Paired axial CT (left) and PSMA PET (right), 68Ga-PSMA tracer. Slice position z = -443 mm. PET matrix 256×256, 2.7 mm in-plane voxel size.
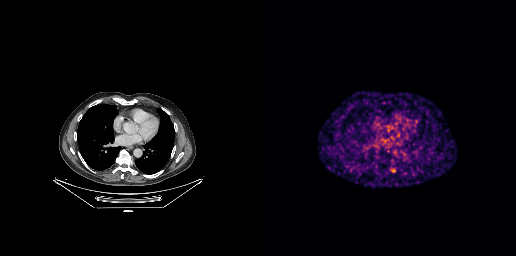
Coordinates are pixels of the whole 516×256 image, on the PET (right) panel. PSMA-avid tumor lesion bounding boxes:
| # | x0 | y0 | x1 | y1 |
|---|---|---|---|---|
| 1 | 389 | 167 | 395 | 172 |